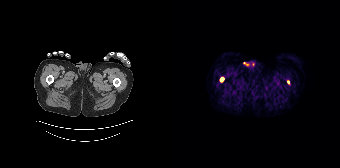
Coordinates are pixels of the whole 340×168 image, on the PET (right) panel. Small PSMA-avid foci (2 to 4 PET voxels across) near (center x, center y): (221, 79) | (288, 81).